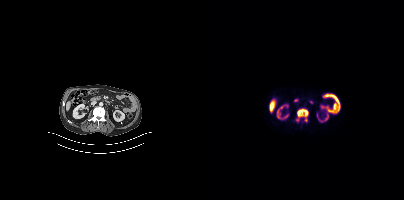
Coordinates are pixels of the whole 404×200 image, on the PET (right) panel. PSMA-avid tumor lesion bounding boxes:
| # | x0 | y0 | x1 | y1 |
|---|---|---|---|---|
| 1 | 297 | 109 | 308 | 117 |
Small PSMA-avid focus (2 to 4 PET voxels across) near (center x, center y): (305, 120).
Left: CT. Right: PSMA PET, same axial level, 18F tracer.